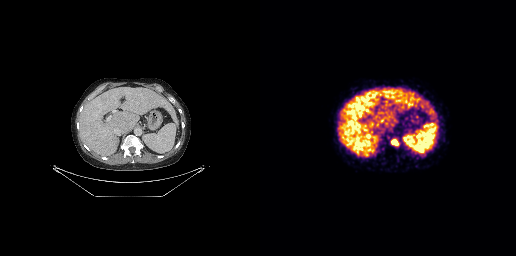
Two-panel axial: CT | PSMA PET, 68Ga tracer.
Coordinates are pixels of the whole 516×256 image, on the PET (right) panel. PSMA-avid tumor lesion bounding boxes:
| # | x0 | y0 | x1 | y1 |
|---|---|---|---|---|
| 1 | 391 | 139 | 398 | 145 |